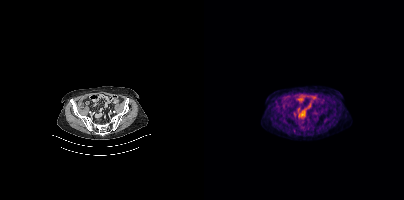
Negative for PSMA-avid disease on this slice. Left: CT. Right: PSMA PET, same axial level, [18F]PSMA-1007 tracer. Acquired on Siemens Biograph mCT Flow 20. Slice 118 of 397.